modality: PSMA PET/CT | tracer: [68Ga]Ga-PSMA-11 | view: axial | PET matrix: 200×200
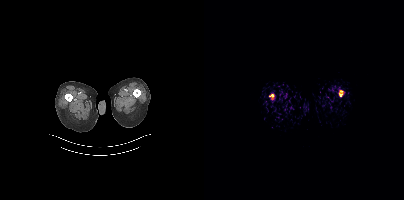
No tumor lesions annotated on this slice.